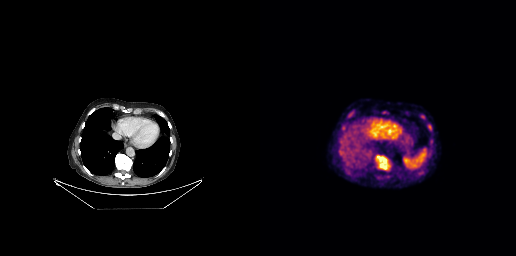
{"image_size":[516,256],"boxes_on":"pet_panel","coord_format":"x0,y0,x1,y1","lesion_bboxes":[[377,156,388,169],[427,124,432,131],[348,111,353,117]],"modality":"PSMA PET/CT","view":"axial","tracer":"18F"}